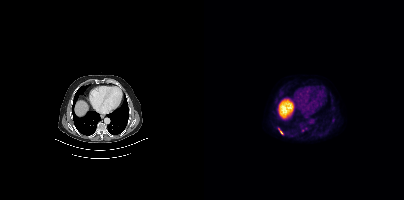
{"image_size":[404,200],"boxes_on":"pet_panel","coord_format":"x0,y0,x1,y1","lesion_bboxes":[[278,128,283,133]],"modality":"PSMA PET/CT","view":"axial","tracer":"18F"}